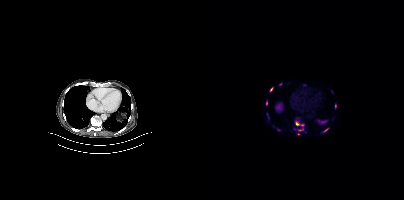
Findings: Coordinates are pixels of the whole 404×200 image, on the PET (right) panel. (showing 7 of 9 foci) PSMA-avid tumor lesion bounding boxes (x0,y0,x1,y1): [295,121,303,126]; [298,128,303,131]; [322,128,328,132]; [266,101,267,105]. Small PSMA-avid foci (2 to 4 PET voxels across) near (center x, center y): (271, 89); (298, 134); (335, 105).
Technique: Left: CT. Right: PSMA PET, same axial level, [18F]PSMA-1007 tracer. PET matrix 200×200, 4.1 mm in-plane voxel size.